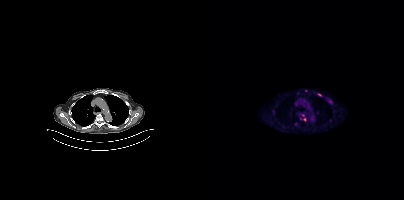
Coordinates are pixels of the whole 404×200 image, on the PET (right) panel. (showing 7 of 8 foci) PSMA-avid tumor lesion bounding box (x0, y0)-(x1, y1): (317, 93)-(321, 96). Small PSMA-avid foci (2 to 4 PET voxels across) near (center x, center y): (330, 101); (304, 119); (305, 90); (303, 114); (300, 118); (330, 120).
modality: PSMA PET/CT | tracer: [18F]PSMA-1007 | view: axial | PET matrix: 200×200